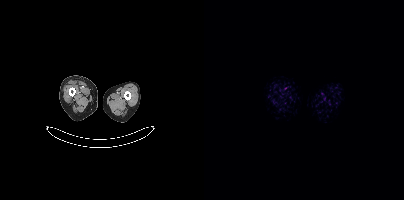
This slice has no annotated PSMA-avid lesion.